Technique: Paired axial CT (left) and PSMA PET (right), 68Ga-PSMA tracer. slice 166 of 409.
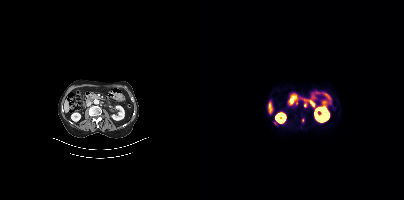
Findings: Coordinates are pixels of the whole 404×200 image, on the PET (right) panel. Small PSMA-avid foci (2 to 4 PET voxels across) near (center x, center y): (275, 123); (302, 120); (304, 105).